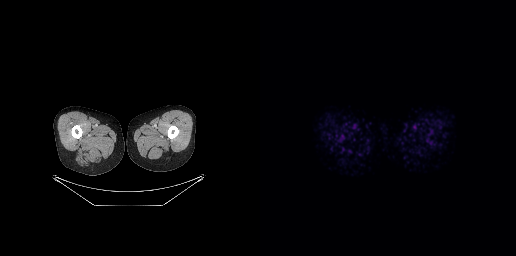
Negative for PSMA-avid disease on this slice. Left: CT. Right: PSMA PET, same axial level, 18F-PSMA tracer. Slice position z = -844 mm. PET matrix 256×256, 2.7 mm in-plane voxel size.